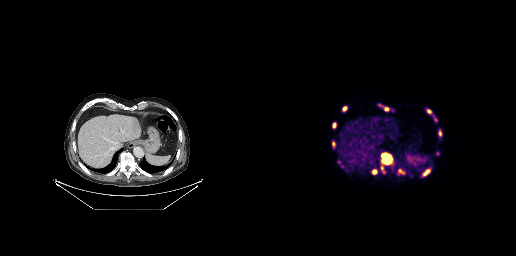
Technique: Paired axial CT (left) and PSMA PET (right), 68Ga tracer. acquired on GE Discovery 690.
Findings: Coordinates are pixels of the whole 516×256 image, on the PET (right) panel. (showing 13 of 15 foci) PSMA-avid tumor lesion bounding boxes (x0,y0,x1,y1): [382,154,390,163]; [398,169,405,174]; [423,169,430,175]; [378,104,388,110]; [380,164,383,171]; [372,169,376,174]; [332,123,336,128]; [342,106,346,111]; [438,130,441,135]; [332,142,334,146]. Small PSMA-avid foci (2 to 4 PET voxels across) near (center x, center y): (428, 111); (339, 162); (437, 153).